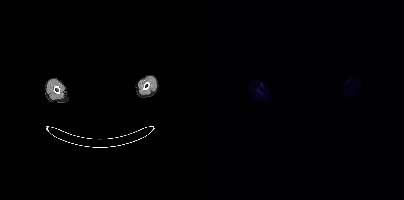
No PSMA-avid tumor lesions on this slice.
The head region is masked for de-identification.